Technique: Left: CT. Right: PSMA PET, same axial level, [18F]PSMA-1007 tracer. PET matrix 256×256, 2.7 mm in-plane voxel size.
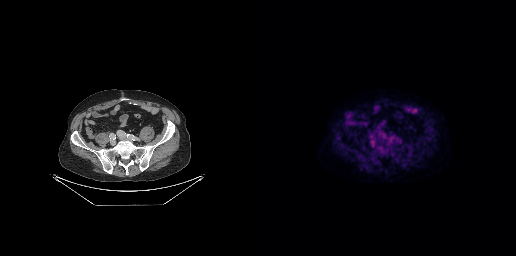
Findings: Negative for PSMA-avid disease on this slice.